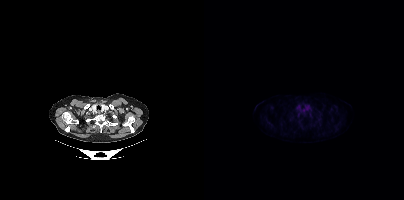
- Two-panel axial: CT | PSMA PET, 18F tracer
- slice position z = -312 mm
- PET matrix 200×200, 4.1 mm in-plane voxel size
Findings: This slice has no annotated PSMA-avid lesion.